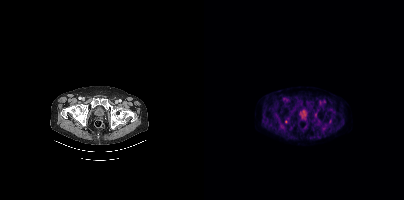
Left: CT. Right: PSMA PET, same axial level, 18F tracer. Only PSMA-avid lesion pieces thinner than 2 PET voxels on this slice (not listed).